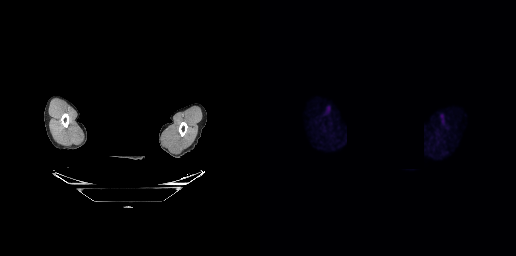
- Left: CT. Right: PSMA PET, same axial level, [18F]PSMA-1007 tracer
- acquired on GE Discovery 690
- PET matrix 256×256, 2.7 mm in-plane voxel size
- head region blanked for anonymization (face removed)
Findings: No PSMA-avid tumor lesions on this slice.